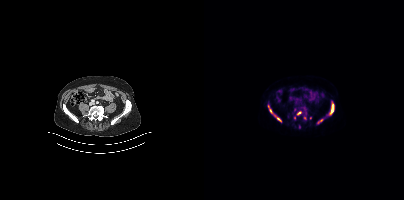
Paired axial CT (left) and PSMA PET (right), [18F]PSMA-1007 tracer. PET matrix 200×200, 4.1 mm in-plane voxel size.
Coordinates are pixels of the whole 404×200 image, on the PET (right) panel. PSMA-avid tumor lesion bounding boxes (partial; 1 more focus not listed):
| # | x0 | y0 | x1 | y1 |
|---|---|---|---|---|
| 1 | 330 | 103 | 333 | 114 |
| 2 | 268 | 105 | 272 | 113 |
| 3 | 274 | 115 | 281 | 121 |
Small PSMA-avid foci (2 to 4 PET voxels across) near (center x, center y): (298, 113); (305, 117); (294, 117).